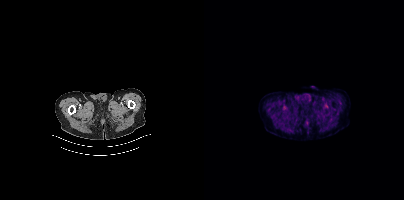
Paired axial CT (left) and PSMA PET (right), 18F-PSMA tracer. Acquired on Siemens Biograph mCT Flow 20. No tumor lesions annotated on this slice.